Technique: Paired axial CT (left) and PSMA PET (right), 18F-PSMA tracer. acquired on Siemens Biograph mCT Flow 20. PET matrix 200×200, 4.1 mm in-plane voxel size.
Note: De-identified by setting a box covering the face to black before release.
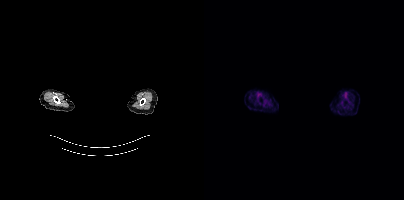
Findings: No PSMA-avid tumor lesions on this slice.